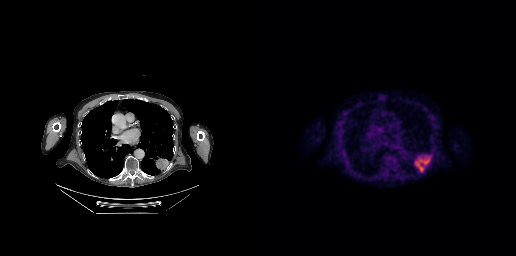
Coordinates are pixels of the whole 516×256 image, on the PET (right) panel. PSMA-avid tumor lesion bounding box (x0,y0,x1,y1): [414,155,430,172].